- Two-panel axial: CT | PSMA PET, 68Ga tracer
- PET matrix 256×256, 2.7 mm in-plane voxel size
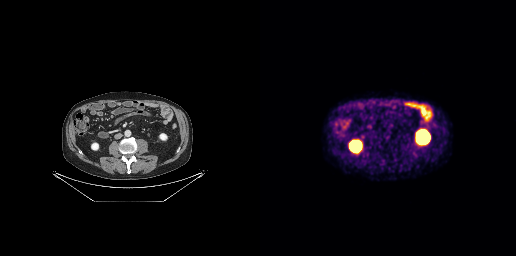
Findings: No PSMA-avid tumor lesions on this slice.